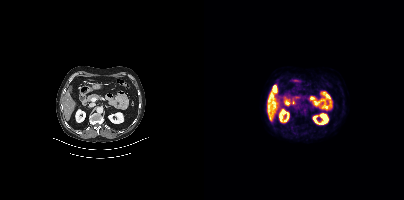
Technique: Left: CT. Right: PSMA PET, same axial level, [18F]PSMA-1007 tracer. slice 224 of 452. PET matrix 200×200, 4.1 mm in-plane voxel size.
Findings: This slice has no annotated PSMA-avid lesion.